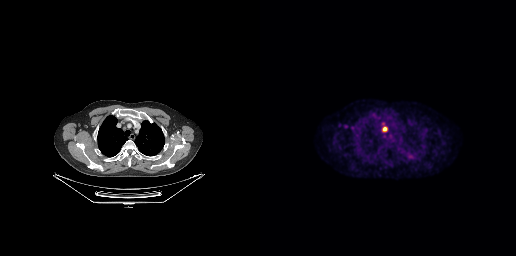
Two-panel axial: CT | PSMA PET, [18F]PSMA-1007 tracer. Slice 207 of 263. Coordinates are pixels of the whole 516×256 image, on the PET (right) panel. PSMA-avid tumor lesion bounding box (x0,y0,x1,y1): [383,127,387,131].